Technique: Two-panel axial: CT | PSMA PET, 18F tracer. slice position z = -674 mm.
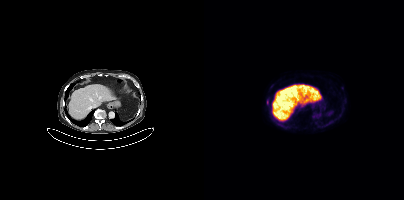
Findings: Coordinates are pixels of the whole 404×200 image, on the PET (right) panel. PSMA-avid tumor lesion bounding box (x0, y0)-(x1, y1): (267, 100)-(268, 104).